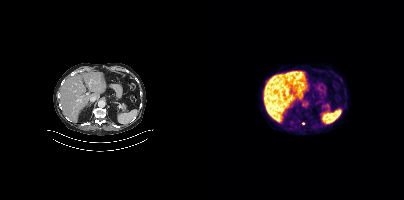
- Two-panel axial: CT | PSMA PET, [18F]PSMA-1007 tracer
- acquired on Siemens Biograph mCT Flow 20
- slice 232 of 429
Findings: Coordinates are pixels of the whole 404×200 image, on the PET (right) panel. Small PSMA-avid focus (2 to 4 PET voxels across) near (center x, center y): (303, 123).